Technique: Left: CT. Right: PSMA PET, same axial level, [18F]PSMA-1007 tracer. slice 262 of 401. PET matrix 200×200, 4.1 mm in-plane voxel size.
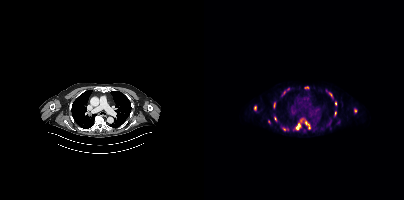
Findings: Coordinates are pixels of the whole 404×200 image, on the PET (right) panel. (showing 13 of 15 foci) PSMA-avid tumor lesion bounding boxes (x0,y0,x1,y1): [296,123,300,129] [305,121,310,129] [282,91,285,95] [335,111,336,115] [274,103,275,107]. Small PSMA-avid foci (2 to 4 PET voxels across) near (center x, center y): (355, 110) (306, 87) (330, 94) (275, 118) (288, 89) (335, 103) (284, 129) (255, 107).